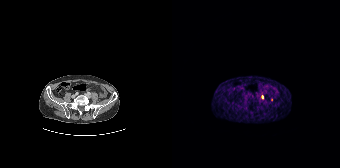
Coordinates are pixels of the whole 340×168 image, on the PET (right) panel. (showing 1 of 2 foci) Small PSMA-avid focus (2 to 4 PET voxels across) near (center x, center y): (262, 97).